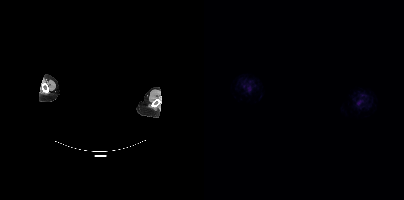
Paired axial CT (left) and PSMA PET (right), [18F]PSMA-1007 tracer. Acquired on Siemens Biograph mCT Flow 20. Slice position z = -116 mm. PET matrix 200×200, 4.1 mm in-plane voxel size. The head region is masked for de-identification. This slice has no annotated PSMA-avid lesion.